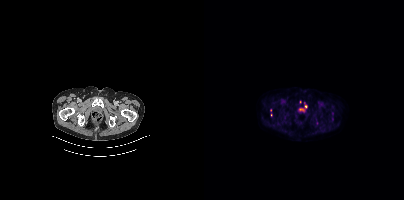
{"image_size":[404,200],"boxes_on":"pet_panel","coord_format":"x0,y0,x1,y1","partial":true,"lesion_bboxes":[],"small_foci_centers":[[305,106],[270,109]],"modality":"PSMA PET/CT","view":"axial","tracer":"18F"}